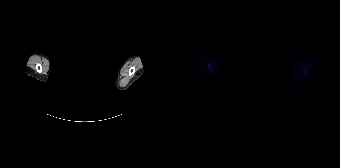
{"modality":"PSMA PET/CT","view":"axial","tracer":"18F","image_size":[340,168],"boxes_on":"pet_panel","coord_format":"x0,y0,x1,y1","de-identification":"face masked with black rectangle","psma_avid_lesions":false}